Two-panel axial: CT | PSMA PET, [18F]PSMA-1007 tracer. Acquired on Siemens Biograph mCT Flow 20.
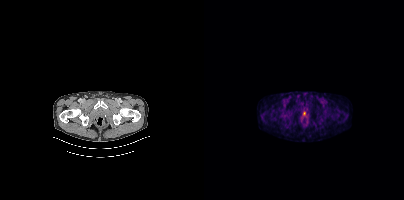
Negative for PSMA-avid disease on this slice.